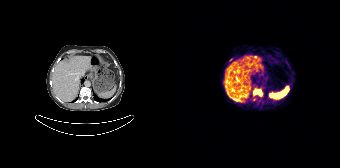
Left: CT. Right: PSMA PET, same axial level, [68Ga]Ga-PSMA-11 tracer. PET matrix 168×168, 4.1 mm in-plane voxel size. Coordinates are pixels of the whole 340×168 image, on the PET (right) panel. (showing 1 of 2 foci) PSMA-avid tumor lesion bounding box (x0, y0)-(x1, y1): (253, 88)-(262, 96).